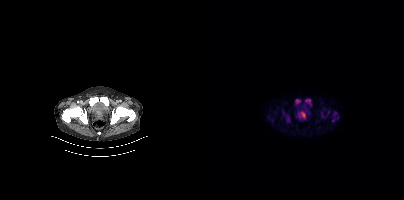
Paired axial CT (left) and PSMA PET (right), 18F-PSMA tracer.
Coordinates are pixels of the whole 404×200 image, on the PET (right) panel. PSMA-avid tumor lesion bounding boxes:
| # | x0 | y0 | x1 | y1 |
|---|---|---|---|---|
| 1 | 299 | 111 | 305 | 118 |
| 2 | 286 | 114 | 290 | 122 |
| 3 | 305 | 99 | 311 | 105 |
| 4 | 332 | 112 | 337 | 121 |
| 5 | 295 | 99 | 300 | 104 |
| 6 | 321 | 112 | 325 | 117 |
| 7 | 282 | 111 | 284 | 115 |
Small PSMA-avid focus (2 to 4 PET voxels across) near (center x, center y): (328, 112).